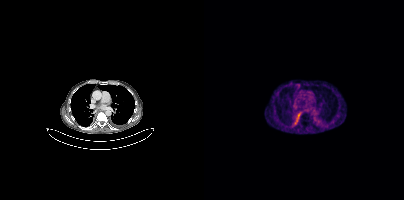
modality: PSMA PET/CT | tracer: 68Ga-PSMA | view: axial | PET matrix: 200×200
Coordinates are pixels of the whole 404×200 image, on the PET (right) panel. Small PSMA-avid focus (2 to 4 PET voxels across) near (center x, center y): (307, 110).